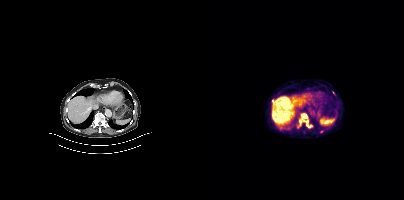
Findings: Coordinates are pixels of the whole 404×200 image, on the PET (right) panel. (showing 4 of 5 foci) PSMA-avid tumor lesion bounding boxes (x0,y0,x1,y1): [298,114,312,128]; [332,119,334,123]. Small PSMA-avid foci (2 to 4 PET voxels across) near (center x, center y): (272, 100); (321, 131).
Technique: Two-panel axial: CT | PSMA PET, [18F]PSMA-1007 tracer. acquired on Siemens Biograph mCT Flow 20. PET matrix 200×200, 4.1 mm in-plane voxel size.